Paired axial CT (left) and PSMA PET (right), 18F-PSMA tracer. Slice position z = -1542 mm.
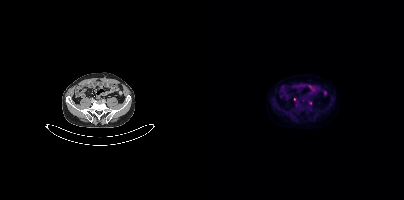
Coordinates are pixels of the whole 404×200 image, on the PET (right) panel. Small PSMA-avid focus (2 to 4 PET voxels across) near (center x, center y): (294, 99).